modality: PSMA PET/CT | tracer: [18F]PSMA-1007 | view: axial
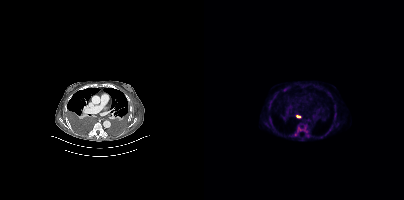
Coordinates are pixels of the whole 404×200 image, on the PET (right) panel. PSMA-avid tumor lesion bounding box (x0,y0,x1,y1): [297,124,309,136]. Small PSMA-avid foci (2 to 4 PET voxels across) near (center x, center y): (295, 134), (298, 116), (284, 89).